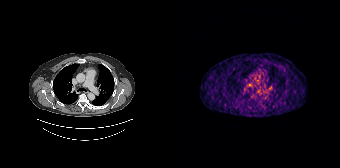
Coordinates are pixels of the whole 340×168 image, on the PET (right) panel. Small PSMA-avid focus (2 to 4 PET voxels across) near (center x, center y): (250, 84). Left: CT. Right: PSMA PET, same axial level, 68Ga-PSMA tracer. Acquired on Siemens Biograph 64-4R TruePoint. Slice position z = -466 mm.